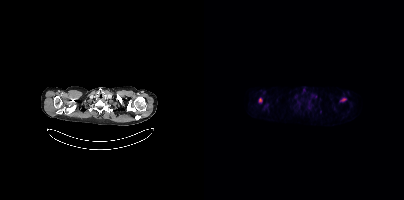
Technique: Paired axial CT (left) and PSMA PET (right), 18F-PSMA tracer. acquired on Siemens Biograph mCT Flow 20. slice 368 of 429.
Findings: Coordinates are pixels of the whole 404×200 image, on the PET (right) panel. PSMA-avid tumor lesion bounding boxes (x0, y0)-(x1, y1): (340, 98)-(346, 101) | (259, 98)-(262, 102).